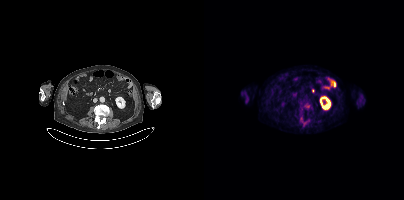
- Left: CT. Right: PSMA PET, same axial level, 18F tracer
- PET matrix 200×200, 4.1 mm in-plane voxel size
Findings: Coordinates are pixels of the whole 404×200 image, on the PET (right) panel. (showing 3 of 4 foci) PSMA-avid tumor lesion bounding box (x1, y1, x2, y2): x1=305 y1=105 x2=309 y2=107. Small PSMA-avid foci (2 to 4 PET voxels across) near (center x, center y): (301, 118); (304, 123).